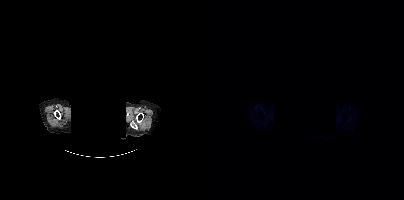
Paired axial CT (left) and PSMA PET (right), 18F tracer. Slice 359 of 389. PET matrix 200×200, 4.1 mm in-plane voxel size. A rectangular block over the head has been blanked out for de-identification. No tumor lesions annotated on this slice.